Left: CT. Right: PSMA PET, same axial level, 18F-PSMA tracer. Acquired on Siemens Biograph mCT Flow 20. Slice 389 of 409. Head region blanked for anonymization (face removed).
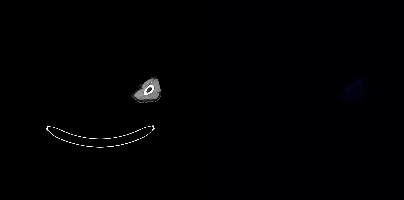
No PSMA-avid tumor lesions on this slice.